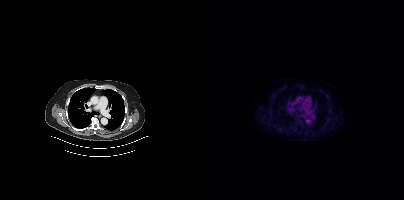
{"modality":"PSMA PET/CT","view":"axial","tracer":"[18F]PSMA-1007","image_size":[404,200],"boxes_on":"pet_panel","coord_format":"x0,y0,x1,y1","psma_avid_lesions":false}